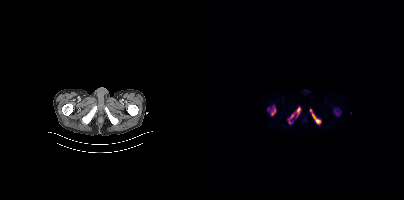
Coordinates are pixels of the whole 404×200 image, on the PET (right) panel. (showing 5 of 6 foci) PSMA-avid tumor lesion bounding boxes (x0,y0,x1,y1): [310,109,320,123], [270,106,276,115], [296,107,300,114], [290,114,293,118]. Small PSMA-avid focus (2 to 4 PET voxels across) near (center x, center y): (289, 122). Two-panel axial: CT | PSMA PET, 18F tracer.